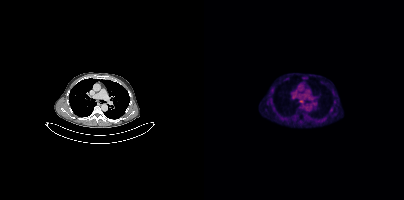
Findings: Coordinates are pixels of the whole 404×200 image, on the PET (right) panel. Small PSMA-avid focus (2 to 4 PET voxels across) near (center x, center y): (301, 100).
Technique: Paired axial CT (left) and PSMA PET (right), 18F tracer. acquired on Siemens Biograph mCT Flow 20. slice 283 of 417.